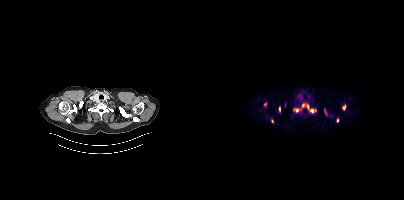
Coordinates are pixels of the whole 404×200 image, on the PET (right) panel. PSMA-avid tumor lesion bounding boxes (partial; 3 more foci not listed):
| # | x0 | y0 | x1 | y1 |
|---|---|---|---|---|
| 1 | 293 | 108 | 298 | 111 |
| 2 | 311 | 109 | 315 | 112 |
| 3 | 343 | 105 | 345 | 109 |
| 4 | 279 | 107 | 280 | 111 |
| 5 | 324 | 110 | 326 | 114 |
Small PSMA-avid foci (2 to 4 PET voxels across) near (center x, center y): (265, 104); (337, 120); (272, 121).
Paired axial CT (left) and PSMA PET (right), 18F tracer. Slice 356 of 429. PET matrix 200×200, 4.1 mm in-plane voxel size.